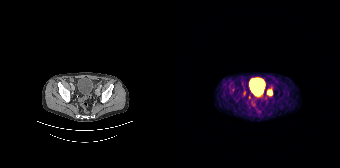
Coordinates are pixels of the whole 340×168 image, on the PET (right) panel. PSMA-avid tumor lesion bounding boxes (x0, y0)-(x1, y1): (267, 89)-(272, 96) | (243, 91)-(245, 95). Small PSMA-avid focus (2 to 4 PET voxels across) near (center x, center y): (261, 95).